Technique: Two-panel axial: CT | PSMA PET, 18F tracer. slice 48 of 411.
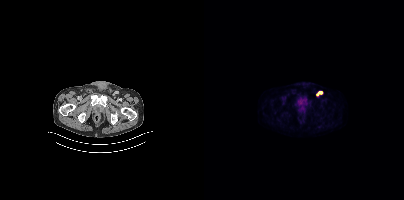
Findings: Coordinates are pixels of the whole 404×200 image, on the PET (right) panel. PSMA-avid tumor lesion bounding box (x1, y1, x2, y2): x1=316 y1=91 x2=322 y2=95.